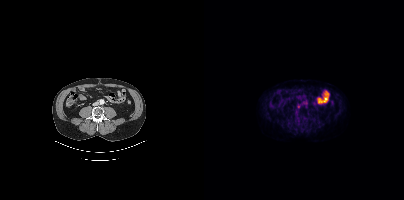
This slice has no annotated PSMA-avid lesion.